modality: PSMA PET/CT | tracer: [18F]PSMA-1007 | view: axial | PET matrix: 200×200
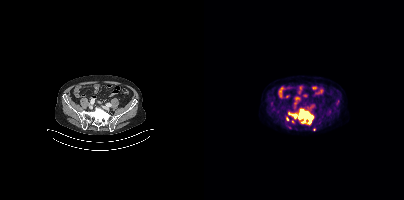
Coordinates are pixels of the whole 404×200 image, on the PET (right) panel. (showing 4 of 5 foci) PSMA-avid tumor lesion bounding box (x0, y0)-(x1, y1): (288, 109)-(314, 125). Small PSMA-avid foci (2 to 4 PET voxels across) near (center x, center y): (287, 118) | (314, 129) | (292, 121).